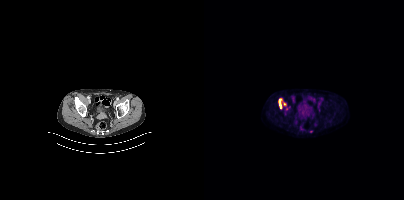
Coordinates are pixels of the whole 404×200 image, on the PET (right) panel. PSMA-avid tumor lesion bounding boxes:
| # | x0 | y0 | x1 | y1 |
|---|---|---|---|---|
| 1 | 279 | 99 | 282 | 108 |
Small PSMA-avid foci (2 to 4 PET voxels across) near (center x, center y): (311, 131); (284, 103); (286, 108).
Paired axial CT (left) and PSMA PET (right), 18F-PSMA tracer. PET matrix 200×200, 4.1 mm in-plane voxel size.